modality: PSMA PET/CT | tracer: 18F | view: axial
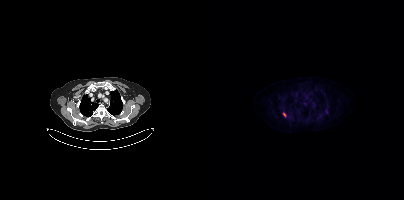
Only PSMA-avid lesion pieces thinner than 2 PET voxels on this slice (not listed).